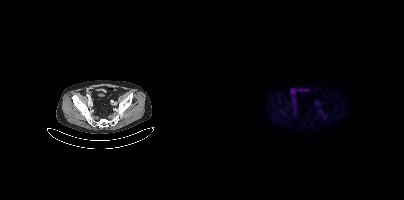
Technique: Left: CT. Right: PSMA PET, same axial level, 18F-PSMA tracer.
Findings: This slice has no annotated PSMA-avid lesion.